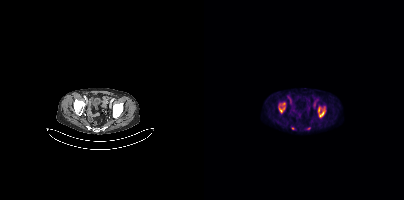
Findings: Coordinates are pixels of the whole 404×200 image, on the PET (right) panel. (showing 2 of 3 foci) PSMA-avid tumor lesion bounding boxes (x1, y1, x2, y2): x1=318 y1=106 x2=325 y2=117; x1=279 y1=102 x2=285 y2=113.
- Left: CT. Right: PSMA PET, same axial level, 18F-PSMA tracer
- slice 76 of 373